Paired axial CT (left) and PSMA PET (right), 18F-PSMA tracer.
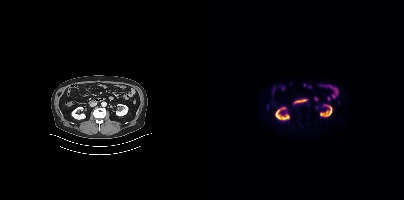
No tumor lesions annotated on this slice.